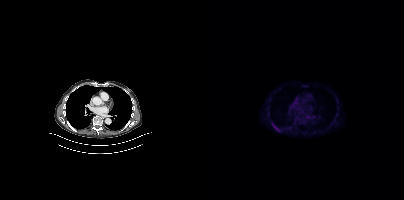
Paired axial CT (left) and PSMA PET (right), 18F tracer. Acquired on Siemens Biograph mCT Flow 20. Slice position z = -536 mm. PET matrix 200×200, 4.1 mm in-plane voxel size. Coordinates are pixels of the whole 404×200 image, on the PET (right) panel. PSMA-avid tumor lesion bounding box (x1, y1, x2, y2): x1=273 y1=125 x2=278 y2=130.